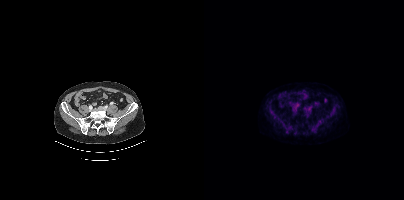
No tumor lesions annotated on this slice.